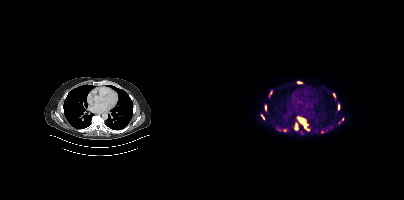
modality: PSMA PET/CT | tracer: 18F-PSMA | view: axial
Coordinates are pixels of the whole 404×200 image, on the PET (right) panel. (showing 8 of 9 foci) PSMA-avid tumor lesion bounding boxes (x0,y0,x1,y1): [297,116,309,130]; [294,122,298,130]; [338,104,339,109]; [265,105,266,110]; [333,93,335,97]; [261,115,264,119]. Small PSMA-avid foci (2 to 4 PET voxels across) near (center x, center y): (298, 82); (270, 93).